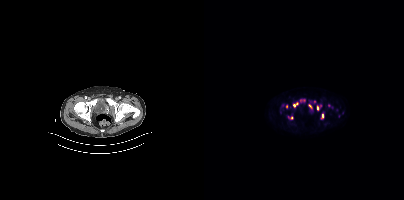
Coordinates are pixels of the whole 404×200 image, on the PET (right) panel. PSMA-avid tumor lesion bounding boxes (x1, y1, x2, y2): x1=317 y1=105 x2=321 y2=109 | x1=293 y1=103 x2=297 y2=106. Small PSMA-avid foci (2 to 4 PET voxels across) near (center x, center y): (322, 115) | (291, 118) | (286, 106) | (310, 106).